- Paired axial CT (left) and PSMA PET (right), 18F-PSMA tracer
- acquired on Siemens Biograph mCT Flow 20
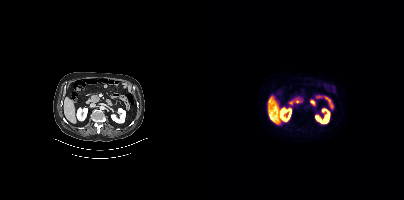
Findings: This slice has no annotated PSMA-avid lesion.